- Two-panel axial: CT | PSMA PET, 68Ga-PSMA tracer
- PET matrix 256×256, 2.7 mm in-plane voxel size
- face de-identified by blanking a block of the head
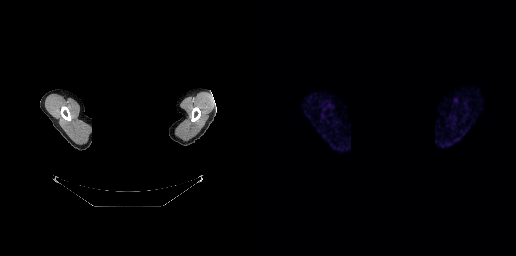
Findings: No tumor lesions annotated on this slice.